modality: PSMA PET/CT | tracer: [18F]PSMA-1007 | view: axial | PET matrix: 200×200
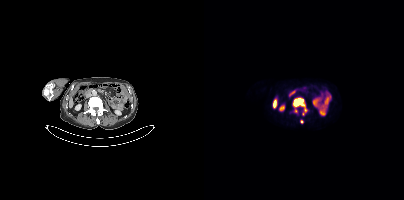
Coordinates are pixels of the whole 404×200 image, on the PET (right) panel. PSMA-avid tumor lesion bounding box (x1, y1, x2, y2): x1=292 y1=98 x2=307 y2=115. Small PSMA-avid focus (2 to 4 PET voxels across) near (center x, center y): (301, 121).